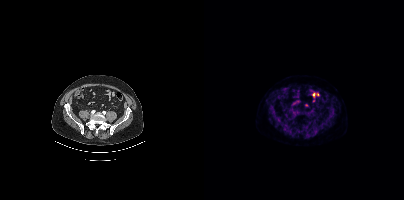
No PSMA-avid tumor lesions on this slice.
modality: PSMA PET/CT | tracer: 18F | view: axial